Left: CT. Right: PSMA PET, same axial level, [18F]PSMA-1007 tracer. Slice position z = -1582 mm.
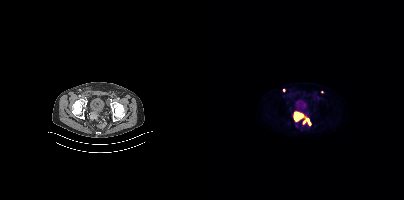
Coordinates are pixels of the whole 404×200 image, on the PET (right) panel. PSMA-avid tumor lesion bounding box (x0, y0)-(x1, y1): (293, 111)-(311, 125). Small PSMA-avid foci (2 to 4 PET voxels across) near (center x, center y): (284, 90) / (321, 91).